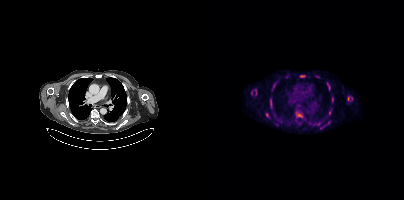
Technique: Two-panel axial: CT | PSMA PET, 18F tracer. acquired on Siemens Biograph mCT Flow 20. PET matrix 200×200, 4.1 mm in-plane voxel size.
Findings: Coordinates are pixels of the whole 404×200 image, on the PET (right) panel. (showing 11 of 13 foci) PSMA-avid tumor lesion bounding boxes (x0,y0,x1,y1): [270,102,272,107] [297,114,302,116] [266,113,268,117] [348,96,349,100] [300,75,304,76]. Small PSMA-avid foci (2 to 4 PET voxels across) near (center x, center y): (273, 87) (270, 99) (329, 113) (332, 99) (286, 76) (328, 122).